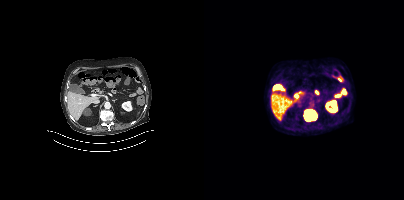
Coordinates are pixels of the whole 404×200 image, on the PET (right) panel. PSMA-avid tumor lesion bounding boxes:
| # | x0 | y0 | x1 | y1 |
|---|---|---|---|---|
| 1 | 304 | 109 | 317 | 121 |
Two-panel axial: CT | PSMA PET, 18F tracer. PET matrix 200×200, 4.1 mm in-plane voxel size.